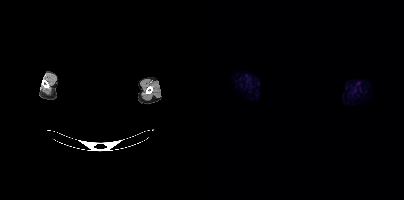
Negative for PSMA-avid disease on this slice.
modality: PSMA PET/CT | tracer: 18F | view: axial | de-identification: head region blacked out before release